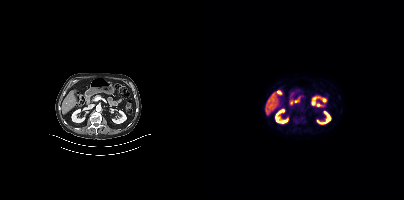
{"modality":"PSMA PET/CT","view":"axial","tracer":"18F","image_size":[404,200],"boxes_on":"pet_panel","coord_format":"x0,y0,x1,y1","psma_avid_lesions":false}